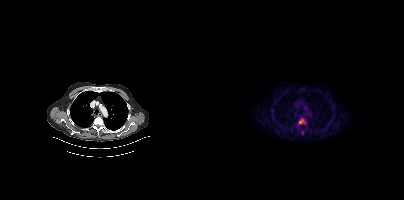
Findings: Coordinates are pixels of the whole 404×200 image, on the PET (right) panel. PSMA-avid tumor lesion bounding box (x0,y0,x1,y1): [299,118,305,124].
Technique: Two-panel axial: CT | PSMA PET, [18F]PSMA-1007 tracer. acquired on Siemens Biograph mCT Flow 20.